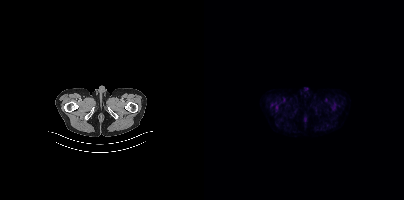
Technique: Paired axial CT (left) and PSMA PET (right), [18F]PSMA-1007 tracer. slice position z = -810 mm. PET matrix 200×200, 4.1 mm in-plane voxel size.
Findings: Negative for PSMA-avid disease on this slice.